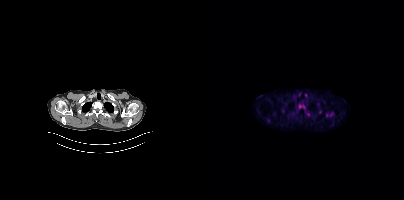
Coordinates are pixels of the whole 404×200 image, on the PET (right) panel. PSMA-avid tumor lesion bounding box (x0, y0)-(x1, y1): (326, 112)-(333, 117). Small PSMA-avid focus (2 to 4 PET voxels across) near (center x, center y): (320, 111). Two-panel axial: CT | PSMA PET, 18F-PSMA tracer.